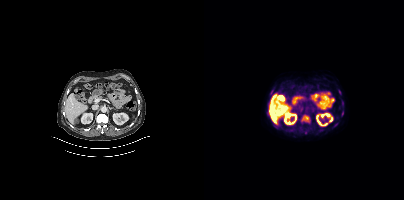
{"modality":"PSMA PET/CT","view":"axial","tracer":"[18F]PSMA-1007","image_size":[404,200],"boxes_on":"pet_panel","coord_format":"x0,y0,x1,y1","lesion_bboxes":[[301,115,310,122],[270,90,273,94],[305,129,308,133]],"small_foci_centers":[[335,124],[342,112],[339,92]]}